modality: PSMA PET/CT | tracer: 18F | view: axial
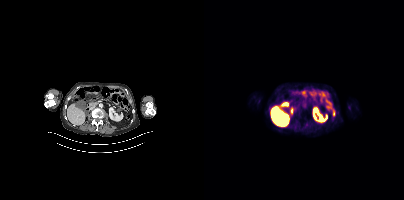
Coordinates are pixels of the whole 404×200 image, on the PET (right) panel. (showing 1 of 2 foci) PSMA-avid tumor lesion bounding box (x0,y0,x1,y1): [333,110,334,115].